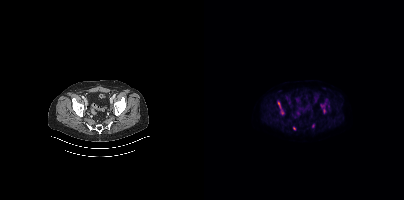
modality: PSMA PET/CT | tracer: 18F-PSMA | view: axial
Coordinates are pixels of the whole 404×200 image, on the PET (right) panel. (showing 2 of 4 foci) PSMA-avid tumor lesion bounding box (x0, y0)-(x1, y1): (277, 101)-(283, 114). Small PSMA-avid focus (2 to 4 PET voxels across) near (center x, center y): (294, 128).